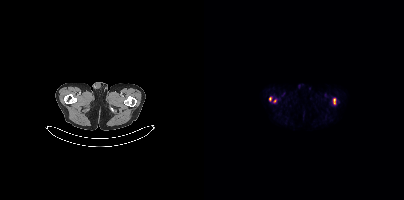
Left: CT. Right: PSMA PET, same axial level, [18F]PSMA-1007 tracer. Slice 24 of 403. PET matrix 200×200, 4.1 mm in-plane voxel size. Coordinates are pixels of the whole 404×200 image, on the PET (right) panel. PSMA-avid tumor lesion bounding boxes (x1, y1, x2, y2): x1=333 y1=98 x2=335 y2=104 / x1=269 y1=97 x2=271 y2=101. Small PSMA-avid focus (2 to 4 PET voxels across) near (center x, center y): (274, 100).